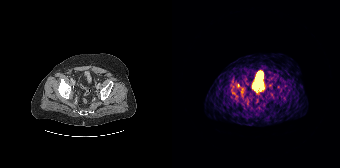
Coordinates are pixels of the whole 340×168 image, on the PET (right) panel. (showing 2 of 3 foci) Small PSMA-avid foci (2 to 4 PET voxels across) near (center x, center y): (238, 85) (241, 91). Paired axial CT (left) and PSMA PET (right), [68Ga]Ga-PSMA-11 tracer. Slice 51 of 195. PET matrix 168×168, 4.1 mm in-plane voxel size.